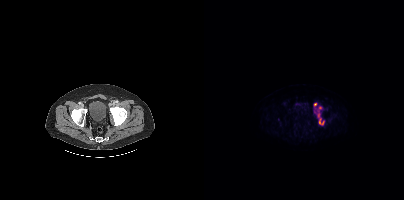
Coordinates are pixels of the whole 404×200 image, on the PET (right) panel. PSMA-avid tumor lesion bounding box (x0, y0)-(x1, y1): (318, 111)-(324, 125). Small PSMA-avid foci (2 to 4 PET voxels across) near (center x, center y): (315, 104) / (320, 107).